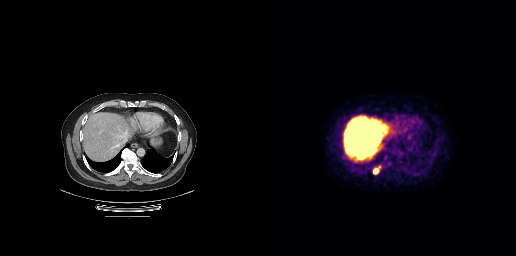
Coordinates are pixels of the whole 516×256 image, on the PET (right) panel. PSMA-avid tumor lesion bounding box (x0, y0)-(x1, y1): (373, 166)-(380, 174).